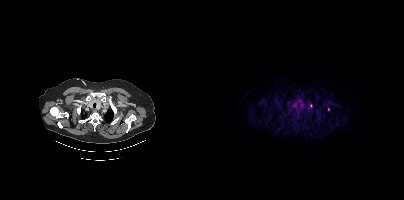
Paired axial CT (left) and PSMA PET (right), 18F tracer. Slice position z = -933 mm. PET matrix 200×200, 4.1 mm in-plane voxel size. Coordinates are pixels of the whole 404×200 image, on the PET (right) panel. Small PSMA-avid focus (2 to 4 PET voxels across) near (center x, center y): (328, 108).